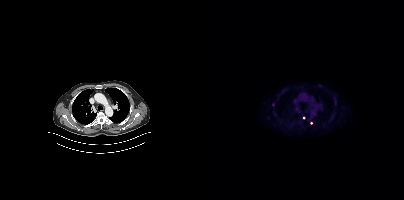
Only PSMA-avid lesion pieces thinner than 2 PET voxels on this slice (not listed). Two-panel axial: CT | PSMA PET, 18F tracer. Slice 313 of 421. PET matrix 200×200, 4.1 mm in-plane voxel size.